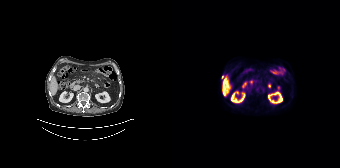
modality: PSMA PET/CT | tracer: 18F-PSMA | view: axial | PET matrix: 168×168
Coordinates are pixels of the whole 340×168 image, on the PET (right) panel. Small PSMA-avid focus (2 to 4 PET voxels across) near (center x, center y): (222, 77).